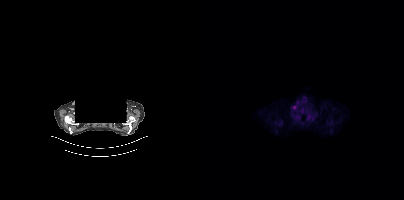
- de-identified by setting a box covering the face to black before release
- Left: CT. Right: PSMA PET, same axial level, 18F tracer
- acquired on Siemens Biograph mCT Flow 20
- PET matrix 200×200, 4.1 mm in-plane voxel size
Findings: Coordinates are pixels of the whole 404×200 image, on the PET (right) panel. Small PSMA-avid focus (2 to 4 PET voxels across) near (center x, center y): (294, 107).